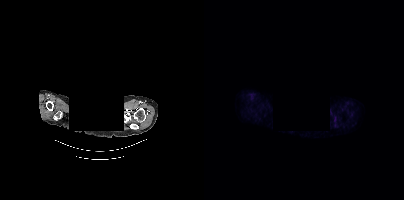
- Paired axial CT (left) and PSMA PET (right), 18F-PSMA tracer
- acquired on Siemens Biograph mCT Flow 20
- slice 405 of 454
- PET matrix 200×200, 4.1 mm in-plane voxel size
- de-identified by setting a box covering the face to black before release
Findings: This slice has no annotated PSMA-avid lesion.